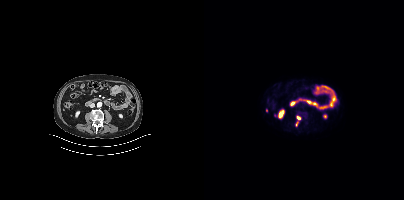
Coordinates are pixels of the whole 404×200 image, on the PET (right) panel. PSMA-avid tumor lesion bounding box (x0,y0,x1,y1): [297,116,300,120]. Small PSMA-avid foci (2 to 4 PET voxels across) near (center x, center y): (297, 123) (266, 110). Two-panel axial: CT | PSMA PET, 18F-PSMA tracer. PET matrix 200×200, 4.1 mm in-plane voxel size.